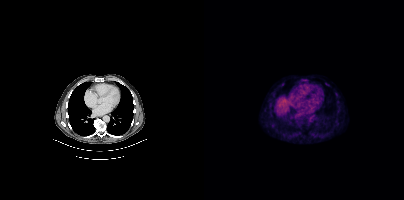
Coordinates are pixels of the whole 404×200 image, on the PET (right) panel. Small PSMA-avid focus (2 to 4 PET voxels across) near (center x, center y): (282, 84).